Technique: Paired axial CT (left) and PSMA PET (right), 18F tracer. slice 353 of 415. PET matrix 200×200, 4.1 mm in-plane voxel size.
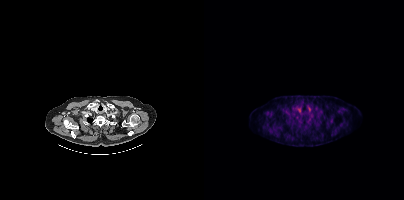
Findings: Coordinates are pixels of the whole 404×200 image, on the PET (right) panel. Small PSMA-avid focus (2 to 4 PET voxels across) near (center x, center y): (309, 118).